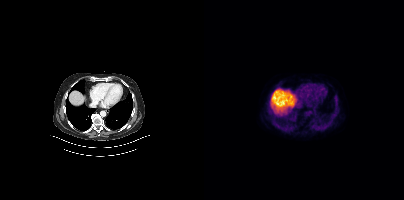
{"modality":"PSMA PET/CT","view":"axial","tracer":"18F","image_size":[404,200],"boxes_on":"pet_panel","coord_format":"x0,y0,x1,y1","psma_avid_lesions":false}